Technique: Paired axial CT (left) and PSMA PET (right), 18F-PSMA tracer.
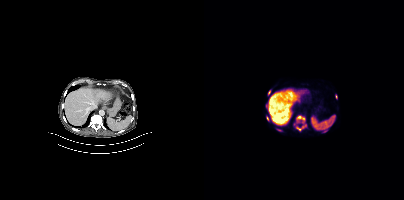
Findings: Coordinates are pixels of the whole 404×200 image, on the PET (right) panel. PSMA-avid tumor lesion bounding boxes (x1, y1, x2, y2): x1=294 y1=115 x2=306 y2=130 / x1=277 y1=129 x2=281 y2=131 / x1=266 y1=104 x2=267 y2=108. Small PSMA-avid foci (2 to 4 PET voxels across) near (center x, center y): (336, 96) / (269, 92) / (267, 118).